- Left: CT. Right: PSMA PET, same axial level, 18F tracer
- acquired on GE Discovery 690
- slice 89 of 263
- PET matrix 256×256, 2.7 mm in-plane voxel size
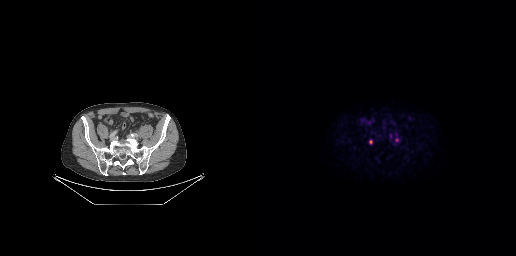
Findings: Coordinates are pixels of the whole 516×256 image, on the PET (right) panel. Small PSMA-avid foci (2 to 4 PET voxels across) near (center x, center y): (370, 141) | (396, 140).